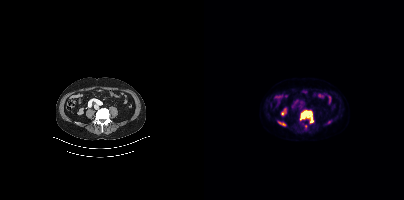
Left: CT. Right: PSMA PET, same axial level, 18F-PSMA tracer. PET matrix 200×200, 4.1 mm in-plane voxel size. Coordinates are pixels of the whole 404×200 image, on the PET (right) panel. (showing 2 of 3 foci) PSMA-avid tumor lesion bounding boxes (x1, y1, x2, y2): x1=300 y1=110 x2=313 y2=122 / x1=279 y1=122 x2=285 y2=125.